Left: CT. Right: PSMA PET, same axial level, 18F-PSMA tracer.
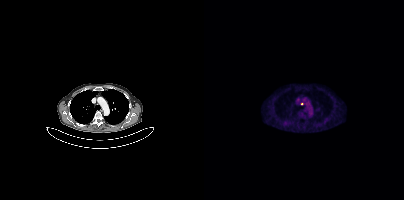
Coordinates are pixels of the whole 404×200 image, on the PET (right) panel. Small PSMA-avid focus (2 to 4 PET voxels across) near (center x, center y): (302, 104).